Two-panel axial: CT | PSMA PET, [18F]PSMA-1007 tracer. Acquired on Siemens Biograph mCT Flow 20. PET matrix 200×200, 4.1 mm in-plane voxel size.
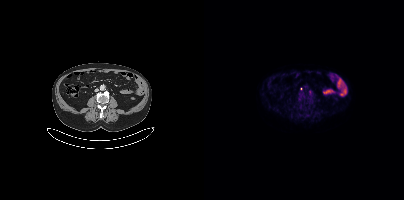
No tumor lesions annotated on this slice.